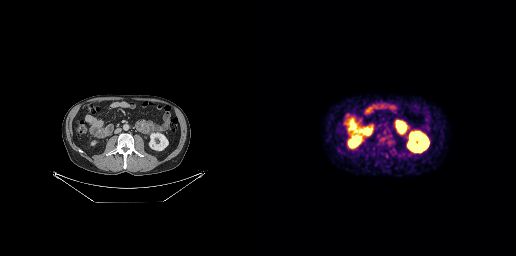
Coordinates are pixels of the whole 516×256 image, on the PET (right) panel. PSMA-avid tumor lesion bounding boxes:
| # | x0 | y0 | x1 | y1 |
|---|---|---|---|---|
| 1 | 376 | 135 | 387 | 146 |
| 2 | 389 | 136 | 395 | 143 |
Small PSMA-avid focus (2 to 4 PET voxels across) near (center x, center y): (391, 150).
Left: CT. Right: PSMA PET, same axial level, 18F-PSMA tracer.